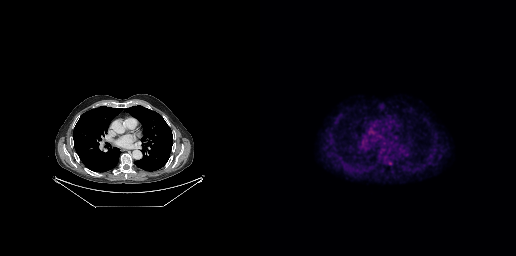
{"modality":"PSMA PET/CT","view":"axial","tracer":"18F","image_size":[516,256],"boxes_on":"pet_panel","coord_format":"x0,y0,x1,y1","psma_avid_lesions":false}